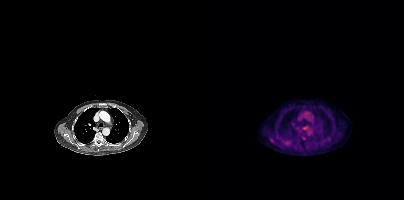
modality: PSMA PET/CT | tracer: 18F | view: axial | PET matrix: 200×200
Coordinates are pixels of the whole 404×200 image, on the PET (right) panel. Small PSMA-avid focus (2 to 4 PET voxels across) near (center x, center y): (329, 139).